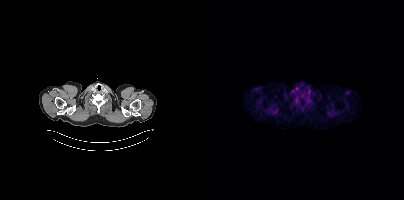
No tumor lesions annotated on this slice.
modality: PSMA PET/CT | tracer: [18F]PSMA-1007 | view: axial | PET matrix: 200×200